Two-panel axial: CT | PSMA PET, 18F tracer. Slice 276 of 423. PET matrix 200×200, 4.1 mm in-plane voxel size.
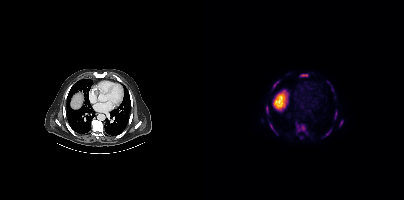
Coordinates are pixels of the whole 404×200 image, on the PET (right) panel. PSMA-avid tumor lesion bounding boxes (partial; 1 more focus not listed):
| # | x0 | y0 | x1 | y1 |
|---|---|---|---|---|
| 1 | 296 | 122 | 307 | 134 |
| 2 | 272 | 80 | 279 | 87 |
| 3 | 300 | 74 | 308 | 76 |
| 4 | 334 | 111 | 337 | 119 |
| 5 | 327 | 82 | 333 | 91 |
| 6 | 339 | 120 | 343 | 126 |
| 7 | 324 | 129 | 331 | 136 |
| 8 | 266 | 105 | 268 | 111 |
| 9 | 270 | 124 | 273 | 129 |
| 10 | 275 | 131 | 278 | 135 |
Small PSMA-avid focus (2 to 4 PET voxels across) near (center x, center y): (301, 137).